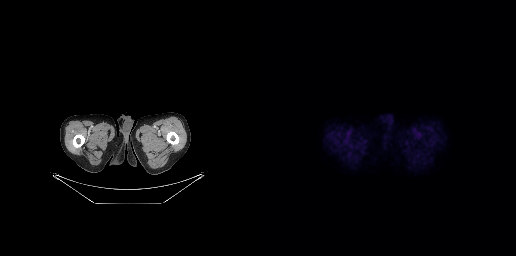
No PSMA-avid tumor lesions on this slice.